Left: CT. Right: PSMA PET, same axial level, 18F-PSMA tracer.
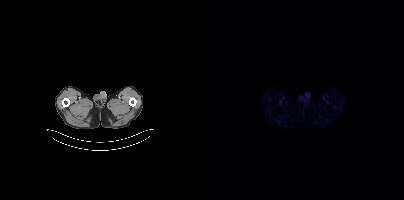
Negative for PSMA-avid disease on this slice.